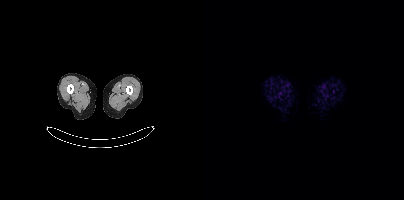
No tumor lesions annotated on this slice.